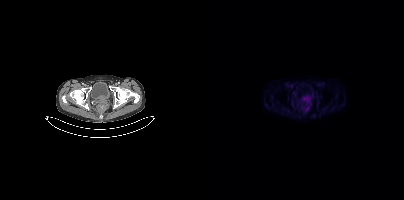
Left: CT. Right: PSMA PET, same axial level, 18F tracer. Acquired on Siemens Biograph mCT Flow 20.
Coordinates are pixels of the whole 404×200 image, on the PET (right) panel. PSMA-avid tumor lesion bounding boxes:
| # | x0 | y0 | x1 | y1 |
|---|---|---|---|---|
| 1 | 303 | 97 | 310 | 102 |
Small PSMA-avid focus (2 to 4 PET voxels across) near (center x, center y): (307, 108).